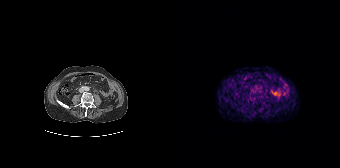
modality: PSMA PET/CT | tracer: 68Ga-PSMA | view: axial
This slice has no annotated PSMA-avid lesion.